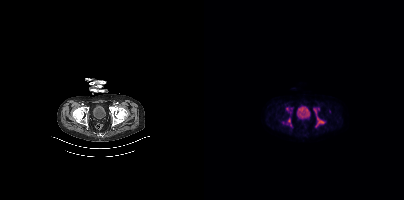
modality: PSMA PET/CT | tracer: 18F | view: axial | PET matrix: 200×200
Coordinates are pixels of the whole 404×200 image, on the PET (right) panel. (showing 5 of 7 foci) PSMA-avid tumor lesion bounding boxes (x0, y0)-(x1, y1): (313, 108)-(324, 127) | (286, 118)-(291, 126) | (286, 107)-(288, 111). Small PSMA-avid foci (2 to 4 PET voxels across) near (center x, center y): (283, 122) | (290, 112).